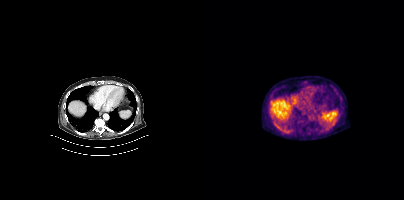
No PSMA-avid tumor lesions on this slice.
modality: PSMA PET/CT | tracer: [18F]PSMA-1007 | view: axial